Two-panel axial: CT | PSMA PET, 68Ga tracer. PET matrix 256×256, 2.7 mm in-plane voxel size. A rectangle over the head was blacked out to remove identifiable facial features.
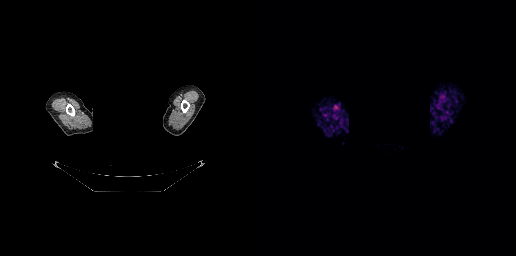
This slice has no annotated PSMA-avid lesion.